modality: PSMA PET/CT | tracer: 18F | view: axial | PET matrix: 200×200
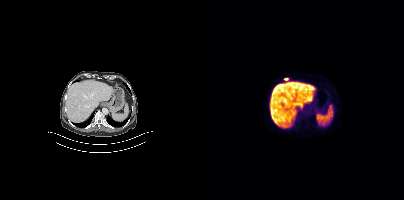
Coordinates are pixels of the whole 404×200 image, on the PET (right) panel. Small PSMA-avid focus (2 to 4 PET voxels across) near (center x, center y): (285, 79).